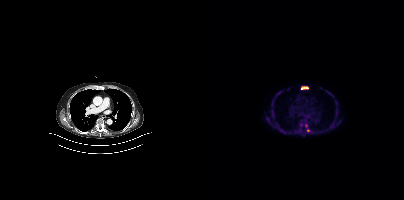
- Two-panel axial: CT | PSMA PET, [18F]PSMA-1007 tracer
- acquired on Siemens Biograph mCT Flow 20
- slice 270 of 401
Findings: Coordinates are pixels of the whole 404×200 image, on the PET (right) panel. PSMA-avid tumor lesion bounding boxes (x0, y0)-(x1, y1): (301, 86)-(308, 89); (305, 124)-(309, 131). Small PSMA-avid focus (2 to 4 PET voxels across) near (center x, center y): (273, 115).